- Left: CT. Right: PSMA PET, same axial level, 18F tracer
- PET matrix 256×256, 2.7 mm in-plane voxel size
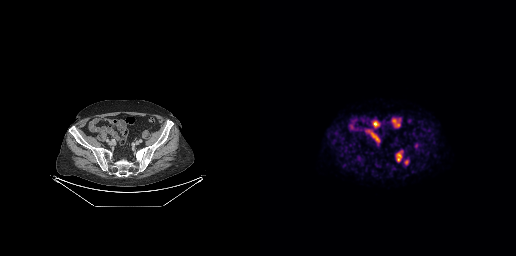
Findings: Coordinates are pixels of the whole 516×256 image, on the PET (right) panel. (showing 2 of 3 foci) PSMA-avid tumor lesion bounding boxes (x1, y1, x2, y2): x1=396 y1=150 x2=402 y2=162 / x1=404 y1=160 x2=408 y2=164.